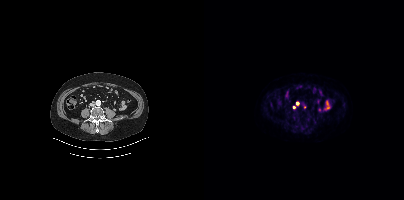
Left: CT. Right: PSMA PET, same axial level, 18F-PSMA tracer. Acquired on Siemens Biograph mCT Flow 20. Slice 156 of 452. Coordinates are pixels of the whole 404×200 image, on the PET (right) panel. (showing 2 of 3 foci) Small PSMA-avid foci (2 to 4 PET voxels across) near (center x, center y): (297, 103); (304, 107).